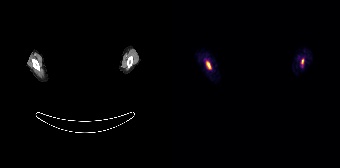
Technique: Left: CT. Right: PSMA PET, same axial level, [68Ga]Ga-PSMA-11 tracer. acquired on Siemens Biograph 64-4R TruePoint. slice 157 of 165.
Note: A rectangle over the head was blacked out to remove identifiable facial features.
Findings: Coordinates are pixels of the whole 340×168 image, on the PET (right) panel. PSMA-avid tumor lesion bounding boxes (x0, y0)-(x1, y1): (206, 61)-(211, 69) / (301, 59)-(303, 64).